Left: CT. Right: PSMA PET, same axial level, 18F-PSMA tracer. Slice position z = -1549 mm.
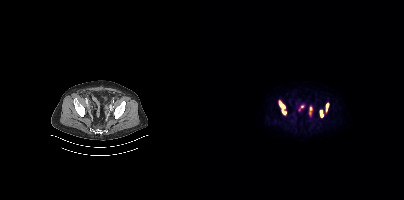
Coordinates are pixels of the whole 404×200 image, on the PET (right) panel. PSMA-avid tumor lesion bounding boxes (x0,y0,x1,y1): [279,100,286,114] [319,110,323,117] [326,103,329,112] [309,107,312,114]. Small PSMA-avid focus (2 to 4 PET voxels across) near (center x, center y): (302, 106).